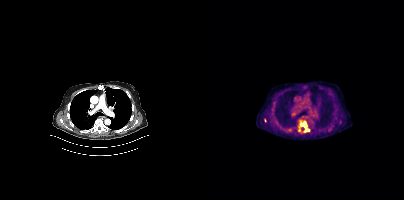
Coordinates are pixels of the whole 404×200 image, on the PET (right) panel. PSMA-avid tumor lesion bounding boxes:
| # | x0 | y0 | x1 | y1 |
|---|---|---|---|---|
| 1 | 301 | 122 | 306 | 127 |
| 2 | 298 | 128 | 301 | 132 |
Small PSMA-avid foci (2 to 4 PET voxels across) near (center x, center y): (307, 130); (265, 120).
Left: CT. Right: PSMA PET, same axial level, 18F-PSMA tracer. Acquired on Siemens Biograph mCT Flow 20.